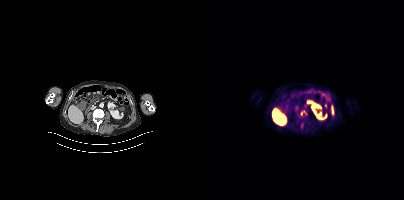
modality: PSMA PET/CT | tracer: 18F-PSMA | view: axial | PET matrix: 200×200
Coordinates are pixels of the whole 404×200 image, on the PET (right) panel. (showing 2 of 3 foci) PSMA-avid tumor lesion bounding box (x0, y0)-(x1, y1): (331, 105)-(333, 115). Small PSMA-avid focus (2 to 4 PET voxels across) near (center x, center y): (301, 113).